Two-panel axial: CT | PSMA PET, [18F]PSMA-1007 tracer. Slice 283 of 413. PET matrix 200×200, 4.1 mm in-plane voxel size.
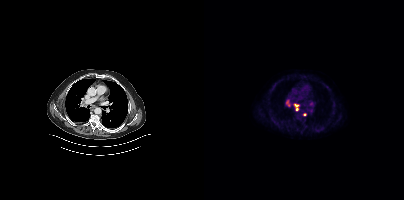
Coordinates are pixels of the whole 404×200 image, on the PET (right) panel. (showing 2 of 4 foci) PSMA-avid tumor lesion bounding box (x0, y0)-(x1, y1): (294, 104)-(299, 110). Small PSMA-avid focus (2 to 4 PET voxels across) near (center x, center y): (304, 114).